- Paired axial CT (left) and PSMA PET (right), 18F-PSMA tracer
- acquired on Siemens Biograph 64-4R TruePoint
- slice 90 of 165
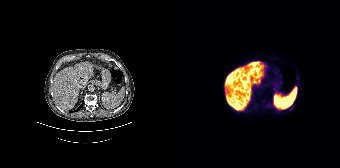
Findings: Coordinates are pixels of the whole 340×168 image, on the PET (right) panel. Small PSMA-avid focus (2 to 4 PET voxels across) near (center x, center y): (291, 108).